- Paired axial CT (left) and PSMA PET (right), 18F-PSMA tracer
- PET matrix 200×200, 4.1 mm in-plane voxel size
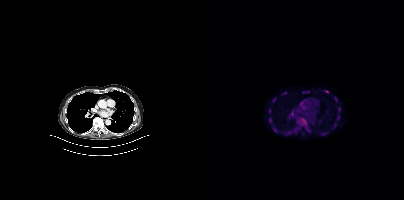
Findings: Coordinates are pixels of the whole 404×200 image, on the PET (right) panel. PSMA-avid tumor lesion bounding boxes (x0, y0)-(x1, y1): (334, 97)-(337, 101) | (338, 107)-(340, 111) | (337, 115)-(339, 119) | (269, 118)-(271, 122). Small PSMA-avid foci (2 to 4 PET voxels across) near (center x, center y): (326, 91) | (269, 111) | (274, 98).